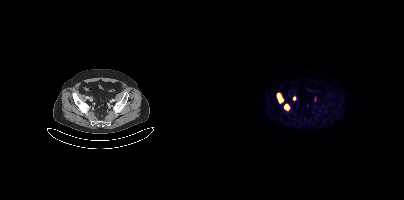
Coordinates are pixels of the whole 404×200 image, on the PET (right) panel. PSMA-avid tumor lesion bounding boxes (x0,y0,x1,y1): [277,93,282,102], [284,104,288,109]. Small PSMA-avid focus (2 to 4 PET voxels across) near (center x, center y): (294, 98). Paired axial CT (left) and PSMA PET (right), 18F-PSMA tracer. PET matrix 200×200, 4.1 mm in-plane voxel size.